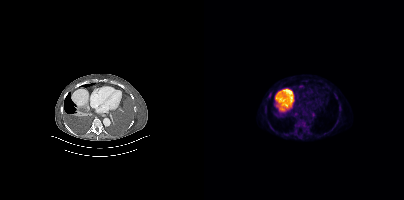
Paired axial CT (left) and PSMA PET (right), [18F]PSMA-1007 tracer. PET matrix 200×200, 4.1 mm in-plane voxel size.
Coordinates are pixels of the whole 404×200 image, on the PET (right) panel. PSMA-avid tumor lesion bounding boxes:
| # | x0 | y0 | x1 | y1 |
|---|---|---|---|---|
| 1 | 299 | 85 | 303 | 87 |
Small PSMA-avid foci (2 to 4 PET voxels across) near (center x, center y): (269, 95); (313, 114); (295, 113).